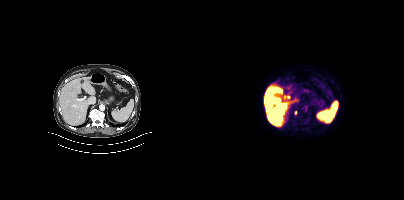
Coordinates are pixels of the whole 404×200 image, on the PET (right) panel. Small PSMA-avid focus (2 to 4 PET voxels across) near (center x, center y): (295, 112).